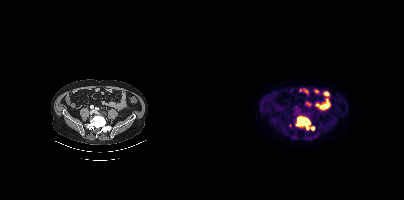
Left: CT. Right: PSMA PET, same axial level, 18F tracer. Acquired on Siemens Biograph mCT Flow 20.
Coordinates are pixels of the whole 404×200 image, on the PET (right) panel. PSMA-avid tumor lesion bounding boxes:
| # | x0 | y0 | x1 | y1 |
|---|---|---|---|---|
| 1 | 296 | 116 | 310 | 129 |
| 2 | 311 | 126 | 314 | 130 |